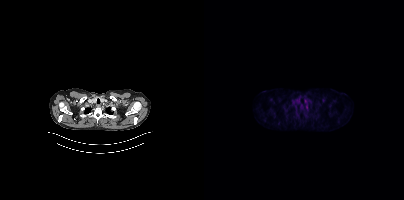
Negative for PSMA-avid disease on this slice.